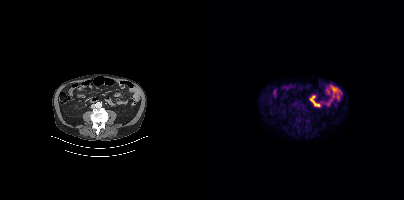
modality: PSMA PET/CT | tracer: [18F]PSMA-1007 | view: axial | PET matrix: 200×200
Negative for PSMA-avid disease on this slice.